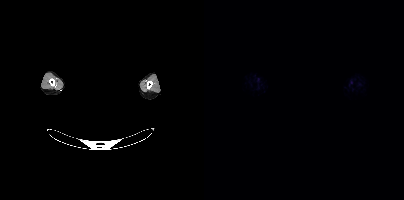
Findings: No PSMA-avid tumor lesions on this slice.
Technique: Left: CT. Right: PSMA PET, same axial level, 18F-PSMA tracer. acquired on Siemens Biograph mCT Flow 20. slice position z = -308 mm. PET matrix 200×200, 4.1 mm in-plane voxel size.
Note: A rectangle over the head was blacked out to remove identifiable facial features.